- Left: CT. Right: PSMA PET, same axial level, 18F tracer
- slice position z = -1348 mm
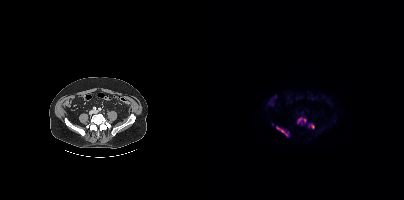
Findings: Coordinates are pixels of the whole 404×200 image, on the PET (right) panel. PSMA-avid tumor lesion bounding boxes (x0, y0)-(x1, y1): (276, 127)-(287, 135) | (298, 118)-(301, 122). Small PSMA-avid foci (2 to 4 PET voxels across) near (center x, center y): (312, 126) | (272, 124) | (304, 120).